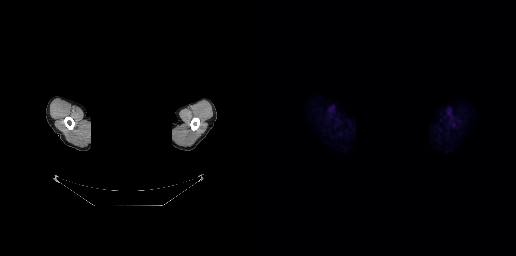
- de-identified by setting a box covering the face to black before release
- Paired axial CT (left) and PSMA PET (right), 18F tracer
- acquired on GE Discovery 690
- slice position z = -106 mm
Findings: Negative for PSMA-avid disease on this slice.